modality: PSMA PET/CT | tracer: [18F]PSMA-1007 | view: axial
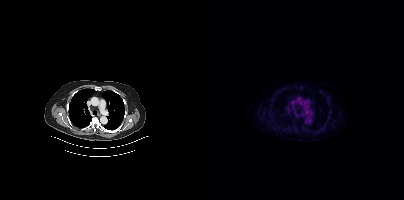
Negative for PSMA-avid disease on this slice.